- Two-panel axial: CT | PSMA PET, 18F-PSMA tracer
- acquired on GE Discovery 690
- slice 114 of 263
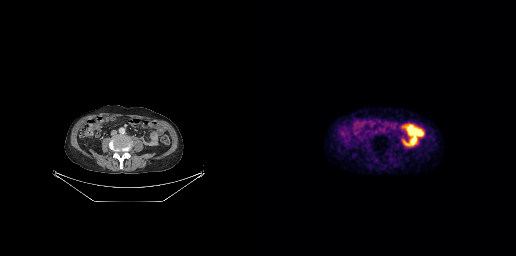
Findings: No PSMA-avid tumor lesions on this slice.